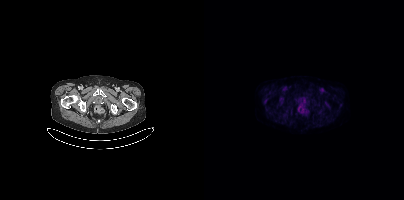
This slice has no annotated PSMA-avid lesion.